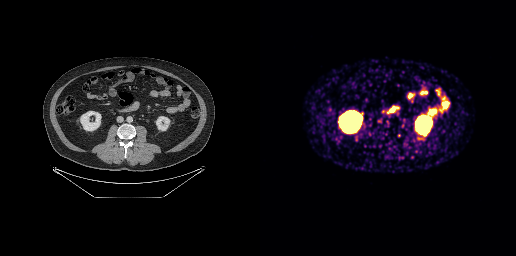
Technique: Left: CT. Right: PSMA PET, same axial level, [68Ga]Ga-PSMA-11 tracer. PET matrix 256×256, 2.7 mm in-plane voxel size.
Findings: No PSMA-avid tumor lesions on this slice.